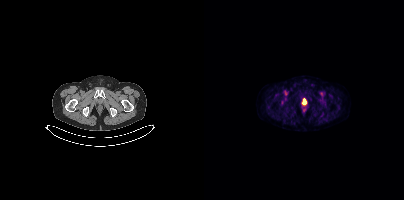
modality: PSMA PET/CT | tracer: 18F | view: axial
Coordinates are pixels of the whole 404×200 image, on the PET (right) panel. PSMA-avid tumor lesion bounding box (x0, y0)-(x1, y1): (303, 99)-(306, 104).